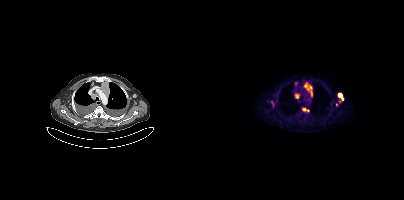
Findings: Coordinates are pixels of the whole 404×200 image, on the PET (right) panel. (showing 5 of 7 foci) PSMA-avid tumor lesion bounding boxes (x0,y0,x1,y1): [304,82,312,96], [337,93,343,102], [302,108,309,111], [295,94,299,98]. Small PSMA-avid focus (2 to 4 PET voxels across) near (center x, center y): (272, 102).
Technique: Two-panel axial: CT | PSMA PET, [18F]PSMA-1007 tracer. acquired on Siemens Biograph mCT Flow 20. slice position z = -427 mm.